Paired axial CT (left) and PSMA PET (right), [68Ga]Ga-PSMA-11 tracer. Slice position z = -1454 mm. PET matrix 200×200, 4.1 mm in-plane voxel size.
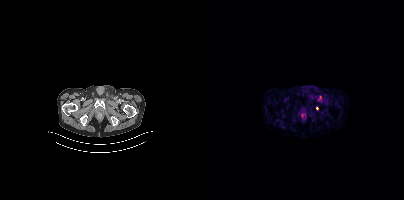
Coordinates are pixels of the whole 404×200 image, on the PET (right) panel. (showing 1 of 2 foci) Small PSMA-avid focus (2 to 4 PET voxels across) near (center x, center y): (316, 108).